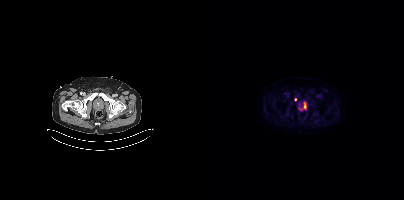
Technique: Paired axial CT (left) and PSMA PET (right), 18F tracer.
Findings: Coordinates are pixels of the whole 404×200 image, on the PET (right) panel. Small PSMA-avid focus (2 to 4 PET voxels across) near (center x, center y): (295, 99).